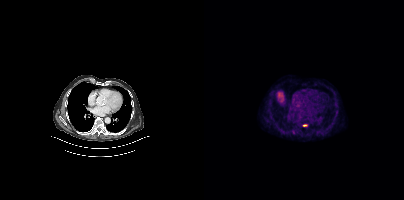
Paired axial CT (left) and PSMA PET (right), 18F tracer. Acquired on Siemens Biograph mCT Flow 20. Slice 256 of 427. Coordinates are pixels of the whole 404×200 image, on the PET (right) panel. Small PSMA-avid focus (2 to 4 PET voxels across) near (center x, center y): (304, 125).